Two-panel axial: CT | PSMA PET, [18F]PSMA-1007 tracer. PET matrix 200×200, 4.1 mm in-plane voxel size. Facial anatomy redacted by setting a rectangular region of the head to black.
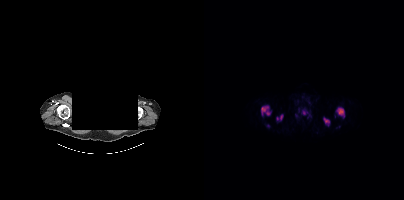
Coordinates are pixels of the whole 404×200 image, on the PET (right) panel. (showing 6 of 8 foci) PSMA-avid tumor lesion bounding boxes (x1, y1, x2, y2): x1=261 y1=105 x2=271 y2=116 / x1=336 y1=107 x2=344 y2=118 / x1=323 y1=117 x2=330 y2=126 / x1=276 y1=114 x2=283 y2=121 / x1=302 y1=110 x2=307 y2=114. Small PSMA-avid focus (2 to 4 PET voxels across) near (center x, center y): (268, 125).